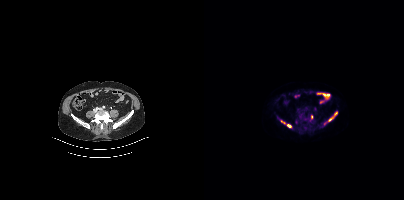
modality: PSMA PET/CT | tracer: 18F | view: axial
Coordinates are pixels of the whole 404×200 image, on the PET (right) panel. PSMA-avid tumor lesion bounding boxes (x1, y1, x2, y2): x1=328 y1=112 x2=337 y2=121; x1=287 y1=124 x2=291 y2=127. Small PSMA-avid foci (2 to 4 PET voxels across) near (center x, center y): (282, 122); (311, 117).